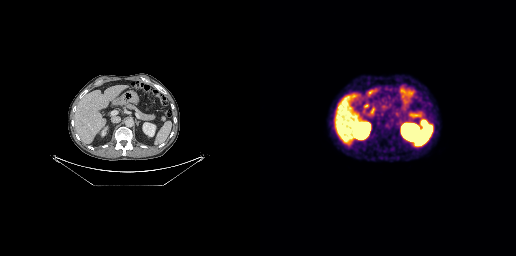
modality: PSMA PET/CT | tracer: 68Ga | view: axial | PET matrix: 256×256
Coordinates are pixels of the whole 516×256 image, on the PET (right) panel. PSMA-avid tumor lesion bounding box (x0, y0)-(x1, y1): (422, 120)-(426, 124).